Left: CT. Right: PSMA PET, same axial level, 18F-PSMA tracer. Slice position z = -1000 mm. PET matrix 200×200, 4.1 mm in-plane voxel size.
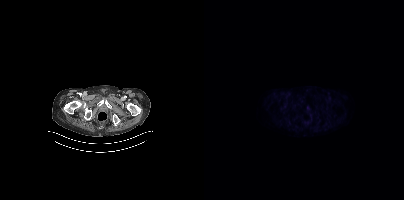
No PSMA-avid tumor lesions on this slice.